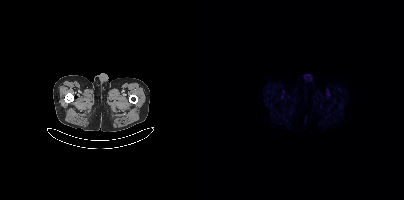
Negative for PSMA-avid disease on this slice.